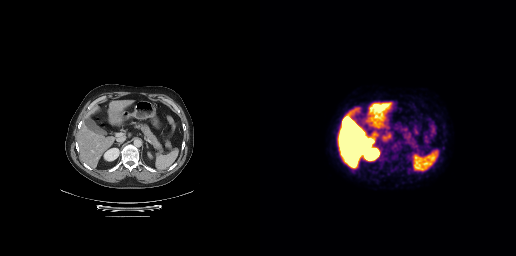
Negative for PSMA-avid disease on this slice.